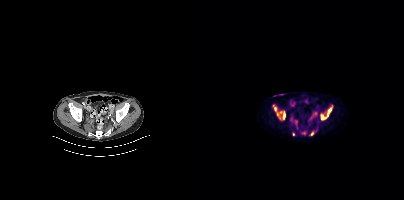
Coordinates are pixels of the whole 404×200 image, on the PET (right) panel. PSMA-avid tumor lesion bounding boxes (x1, y1, x2, y2): x1=272 y1=104 x2=285 y2=120; x1=321 y1=106 x2=332 y2=119. Small PSMA-avid foci (2 to 4 PET voxels across) near (center x, center y): (312, 134); (293, 134).